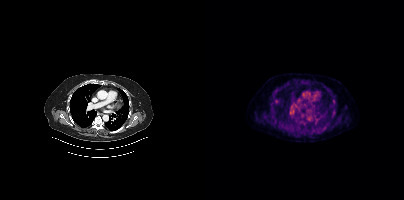
Findings: This slice has no annotated PSMA-avid lesion.
- Paired axial CT (left) and PSMA PET (right), [18F]PSMA-1007 tracer
- slice position z = 386 mm